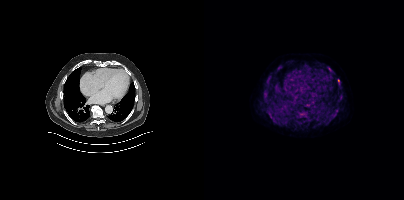
Findings: Coordinates are pixels of the whole 404×200 image, on the PET (right) panel. (showing 14 of 16 foci) PSMA-avid tumor lesion bounding boxes (x1, y1, x2, y2): x1=298 y1=110 x2=307 y2=116 / x1=327 y1=113 x2=336 y2=123 / x1=264 y1=80 x2=270 y2=86 / x1=268 y1=112 x2=273 y2=118 / x1=275 y1=120 x2=280 y2=125 / x1=338 y1=97 x2=342 y2=101 / x1=328 y1=67 x2=331 y2=71. Small PSMA-avid foci (2 to 4 PET voxels across) near (center x, center y): (265, 98) / (269, 77) / (339, 86) / (278, 69) / (265, 90) / (305, 64) / (308, 123).
- Two-panel axial: CT | PSMA PET, [18F]PSMA-1007 tracer
- slice position z = -416 mm